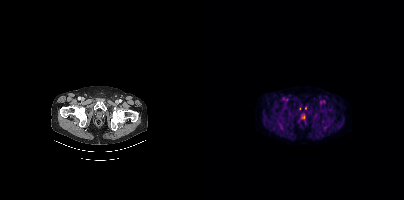
Two-panel axial: CT | PSMA PET, [18F]PSMA-1007 tracer. Slice position z = -899 mm. Coordinates are pixels of the whole 404×200 image, on the PET (right) panel. (showing 1 of 2 foci) Small PSMA-avid focus (2 to 4 PET voxels across) near (center x, center y): (305, 107).